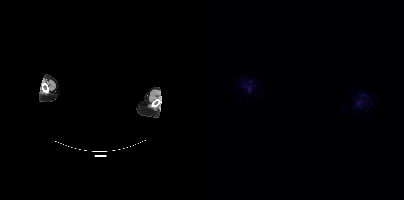
The face region was removed for patient privacy by blanking a rectangle over the head. Left: CT. Right: PSMA PET, same axial level, 18F tracer. Slice 448 of 462. This slice has no annotated PSMA-avid lesion.